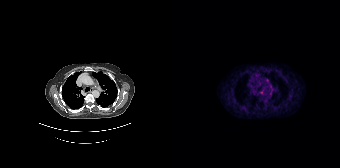
Coordinates are pixels of the whole 340×168 image, on the PET (right) panel. Small PSMA-avid focus (2 to 4 PET voxels across) near (center x, center y): (267, 80). Left: CT. Right: PSMA PET, same axial level, 68Ga tracer. Acquired on Siemens Biograph 64-4R TruePoint. Slice 148 of 195.